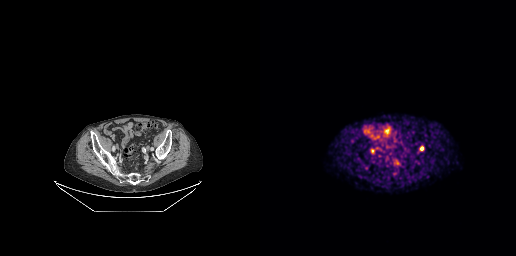
Technique: Two-panel axial: CT | PSMA PET, 68Ga tracer. acquired on GE Discovery 690. PET matrix 256×256, 2.7 mm in-plane voxel size.
Findings: Coordinates are pixels of the whole 516×256 image, on the PET (right) panel. (showing 4 of 6 foci) PSMA-avid tumor lesion bounding box (x0,y0,x1,y1): [394,160,399,164]. Small PSMA-avid foci (2 to 4 PET voxels across) near (center x, center y): (352, 141), (394, 174), (421, 150).